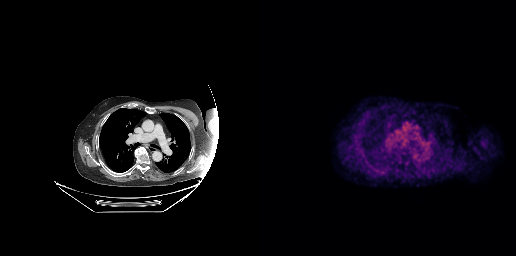
No tumor lesions annotated on this slice.
modality: PSMA PET/CT | tracer: 18F-PSMA | view: axial | PET matrix: 256×256